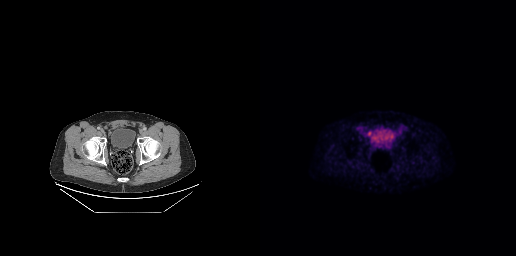
Coordinates are pixels of the whole 516×256 image, on the PET (right) panel. PSMA-avid tumor lesion bounding box (x1, y1, x2, y2): x1=367 y1=131 x2=370 y2=135.